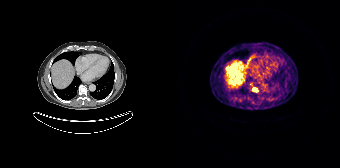
- Left: CT. Right: PSMA PET, same axial level, 68Ga tracer
- acquired on Siemens Biograph 64-4R TruePoint
- slice 254 of 315
- PET matrix 168×168, 4.1 mm in-plane voxel size
Findings: Coordinates are pixels of the whole 340×168 image, on the PET (right) panel. PSMA-avid tumor lesion bounding box (x0,y0,x1,y1): [252,88,257,91].